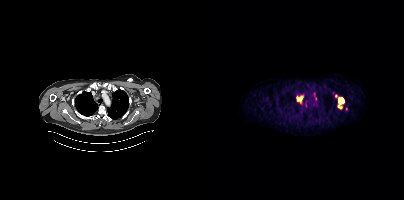
Technique: Paired axial CT (left) and PSMA PET (right), 68Ga tracer.
Findings: Coordinates are pixels of the whole 404×200 image, on the PET (right) panel. (showing 3 of 5 foci) PSMA-avid tumor lesion bounding boxes (x0,y0,x1,y1): [338,98,344,108], [297,97,302,100], [315,96,317,100].